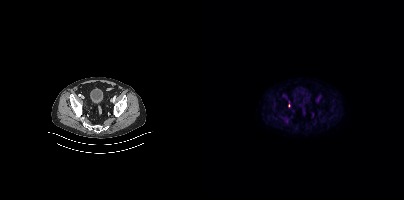
Only PSMA-avid lesion pieces thinner than 2 PET voxels on this slice (not listed).